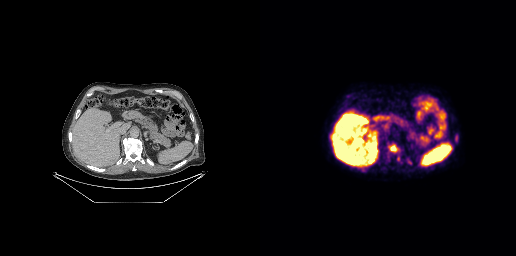
Technique: Two-panel axial: CT | PSMA PET, 18F tracer.
Findings: Coordinates are pixels of the whole 516×256 image, on the PET (right) panel. PSMA-avid tumor lesion bounding box (x1, y1, x2, y2): x1=390 y1=145 x2=396 y2=151.